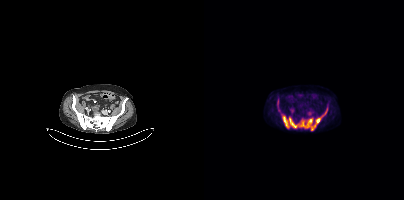
{"modality":"PSMA PET/CT","view":"axial","tracer":"18F","image_size":[404,200],"boxes_on":"pet_panel","coord_format":"x0,y0,x1,y1","partial":true,"lesion_bboxes":[[282,115,297,128],[311,108,327,130],[300,119,312,127]]}